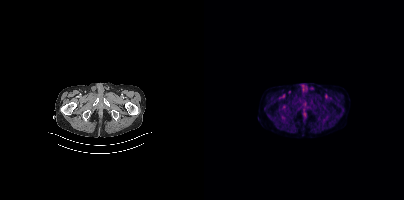
Negative for PSMA-avid disease on this slice.